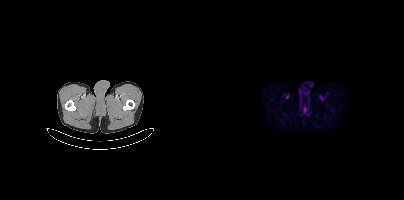
Two-panel axial: CT | PSMA PET, 18F tracer. PET matrix 200×200, 4.1 mm in-plane voxel size. No PSMA-avid tumor lesions on this slice.